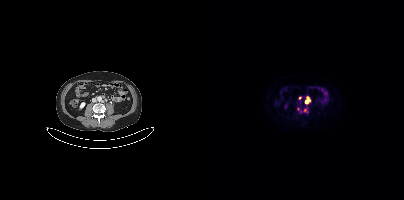
Findings: Coordinates are pixels of the whole 404×200 image, on the PET (right) panel. (showing 3 of 4 foci) PSMA-avid tumor lesion bounding boxes (x1, y1, x2, y2): x1=297 y1=108 x2=308 y2=113 / x1=305 y1=97 x2=310 y2=103. Small PSMA-avid focus (2 to 4 PET voxels across) near (center x, center y): (299, 98).
Technique: Two-panel axial: CT | PSMA PET, [68Ga]Ga-PSMA-11 tracer. slice position z = -1307 mm. PET matrix 200×200, 4.1 mm in-plane voxel size.